Two-panel axial: CT | PSMA PET, [18F]PSMA-1007 tracer.
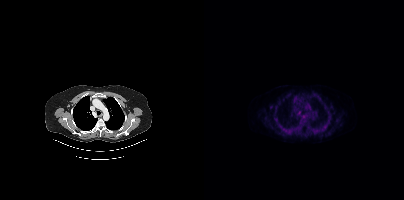
Coordinates are pixels of the whole 404×200 image, on the PET (right) panel. Small PSMA-avid focus (2 to 4 PET voxels across) near (center x, center y): (270, 106).